- Paired axial CT (left) and PSMA PET (right), [18F]PSMA-1007 tracer
- PET matrix 256×256, 2.7 mm in-plane voxel size
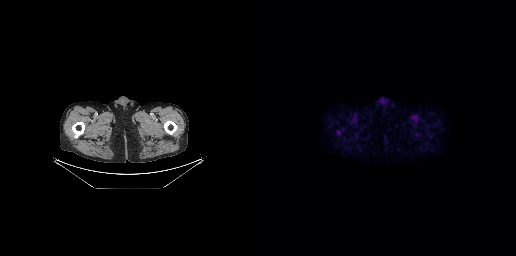
Findings: Only PSMA-avid lesion pieces thinner than 2 PET voxels on this slice (not listed).